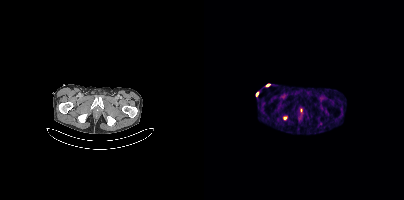
Technique: Paired axial CT (left) and PSMA PET (right), 68Ga-PSMA tracer. PET matrix 200×200, 4.1 mm in-plane voxel size.
Findings: Coordinates are pixels of the whole 404×200 image, on the PET (right) panel. PSMA-avid tumor lesion bounding box (x0,y0,x1,y1): [283,116,287,119].